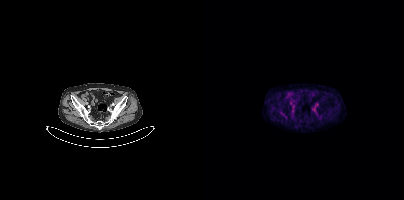
Findings: This slice has no annotated PSMA-avid lesion.
- Paired axial CT (left) and PSMA PET (right), 18F tracer
- acquired on Siemens Biograph mCT Flow 20
- slice 95 of 401
- PET matrix 200×200, 4.1 mm in-plane voxel size